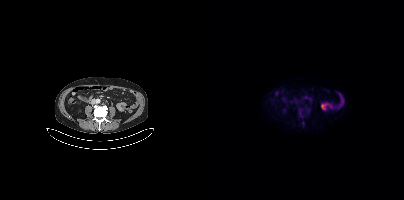
Paired axial CT (left) and PSMA PET (right), [18F]PSMA-1007 tracer. Only PSMA-avid lesion pieces thinner than 2 PET voxels on this slice (not listed).